- Paired axial CT (left) and PSMA PET (right), 18F-PSMA tracer
- acquired on Siemens Biograph mCT Flow 20
- slice position z = -1094 mm
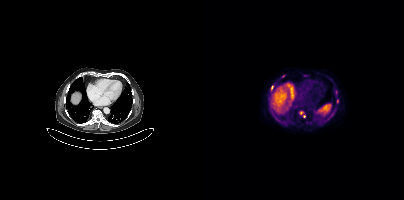
Findings: Coordinates are pixels of the whole 404×200 image, on the PET (right) panel. (showing 4 of 6 foci) Small PSMA-avid foci (2 to 4 PET voxels across) near (center x, center y): (283, 76) | (272, 87) | (337, 101) | (304, 116).